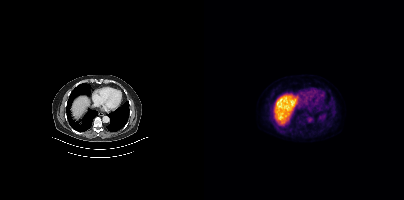
{"modality":"PSMA PET/CT","view":"axial","tracer":"18F-PSMA","image_size":[404,200],"boxes_on":"pet_panel","coord_format":"x0,y0,x1,y1","psma_avid_lesions":false}